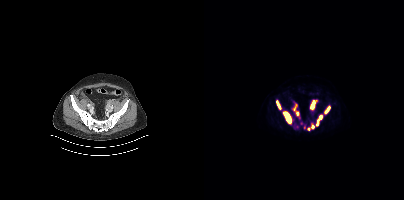
Coordinates are pixels of the whole 404×200 image, on the PET (right) panel. PSMA-avid tumor lesion bounding boxes (x1, y1, x2, y2): x1=283 y1=111 x2=291 y2=123; x1=310 y1=100 x2=317 y2=109; x1=316 y1=115 x2=322 y2=126; x1=293 y1=104 x2=299 y2=116; x1=324 y1=106 x2=330 y2=113; x1=276 y1=100 x2=281 y2=109; x1=307 y1=124 x2=314 y2=130.